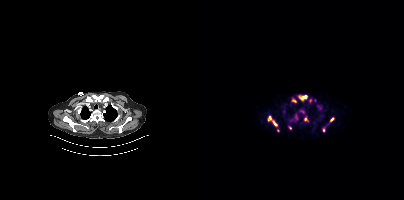
- Paired axial CT (left) and PSMA PET (right), 68Ga tracer
- acquired on Siemens Biograph mCT Flow 20
- PET matrix 200×200, 4.1 mm in-plane voxel size
Findings: Coordinates are pixels of the whole 404×200 image, on the PET (right) panel. (showing 12 of 13 foci) PSMA-avid tumor lesion bounding boxes (x0,y0,x1,y1): [298,95,307,100]; [268,116,277,126]; [291,114,298,121]; [317,105,322,108]; [292,98,296,102]; [304,117,308,121]. Small PSMA-avid foci (2 to 4 PET voxels across) near (center x, center y): (331, 119); (289, 127); (310, 100); (278, 130); (323, 130); (302, 111).